Technique: Two-panel axial: CT | PSMA PET, 18F-PSMA tracer. slice 64 of 385. PET matrix 200×200, 4.1 mm in-plane voxel size.
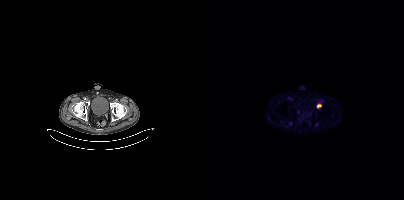
Findings: Coordinates are pixels of the whole 404×200 image, on the PET (right) panel. PSMA-avid tumor lesion bounding box (x0,y0,x1,y1): [317,104,321,108].